modality: PSMA PET/CT | tracer: 68Ga-PSMA | view: axial | PET matrix: 168×168
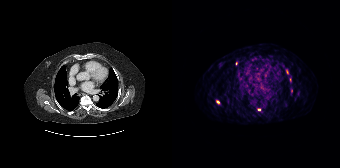
Coordinates are pixels of the whole 340×168 image, on the PET (right) panel. (showing 2 of 4 foci) Small PSMA-avid foci (2 to 4 PET voxels across) near (center x, center y): (259, 109) (218, 101).